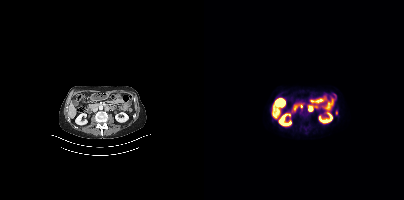
modality: PSMA PET/CT | tracer: 18F | view: axial
Coordinates are pixels of the whole 404×200 image, on the PET (right) panel. (showing 1 of 2 foci) Small PSMA-avid focus (2 to 4 PET voxels across) near (center x, center y): (310, 108).